modality: PSMA PET/CT | tracer: 18F | view: axial | PET matrix: 200×200
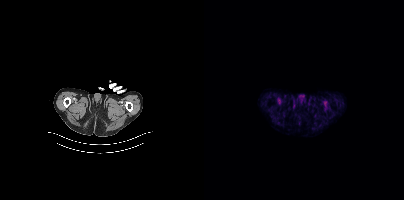
This slice has no annotated PSMA-avid lesion.